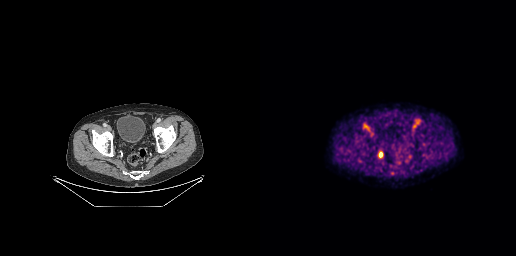
{"modality":"PSMA PET/CT","view":"axial","tracer":"18F","image_size":[516,256],"boxes_on":"pet_panel","coord_format":"x0,y0,x1,y1","lesion_bboxes":[],"small_foci_centers":[[380,154],[392,173]]}